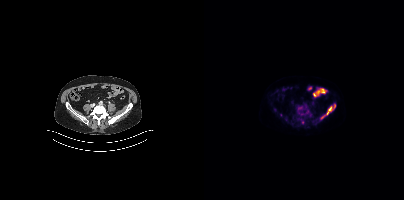
Findings: Coordinates are pixels of the whole 404×200 image, on the PET (right) panel. (showing 2 of 6 foci) PSMA-avid tumor lesion bounding boxes (x0,y0,x1,y1): [321,104,335,118]; [298,107,302,109].
Technique: Paired axial CT (left) and PSMA PET (right), 18F-PSMA tracer. PET matrix 200×200, 4.1 mm in-plane voxel size.